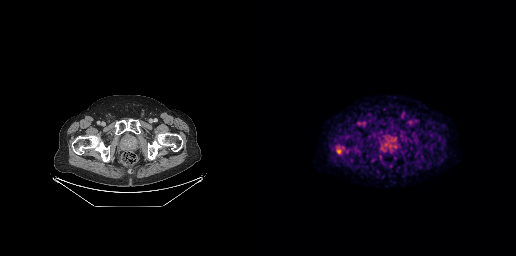
- Left: CT. Right: PSMA PET, same axial level, [18F]PSMA-1007 tracer
- acquired on GE Discovery 690
- PET matrix 256×256, 2.7 mm in-plane voxel size
Findings: Coordinates are pixels of the whole 516×256 image, on the PET (right) panel. PSMA-avid tumor lesion bounding box (x0,y0,x1,y1): [336,145,343,154].